Two-panel axial: CT | PSMA PET, 18F tracer. PET matrix 200×200, 4.1 mm in-plane voxel size.
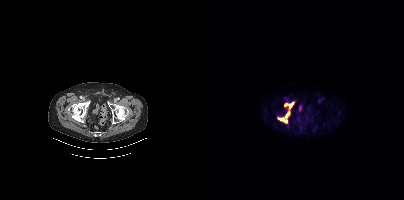
Coordinates are pixels of the whole 404×200 image, on the PET (right) panel. PSMA-avid tumor lesion bounding boxes:
| # | x0 | y0 | x1 | y1 |
|---|---|---|---|---|
| 1 | 278 | 112 | 290 | 122 |
| 2 | 284 | 102 | 293 | 108 |